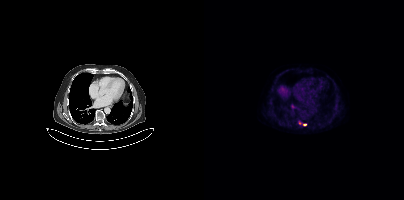
{"modality":"PSMA PET/CT","view":"axial","tracer":"18F-PSMA","image_size":[404,200],"boxes_on":"pet_panel","coord_format":"x0,y0,x1,y1","lesion_bboxes":[],"small_foci_centers":[[305,124]]}